- Paired axial CT (left) and PSMA PET (right), 18F-PSMA tracer
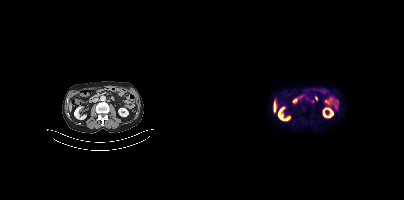
Findings: No tumor lesions annotated on this slice.